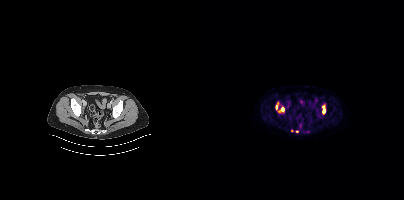
modality: PSMA PET/CT | tracer: 18F-PSMA | view: axial
Coordinates are pixels of the whole 404×200 image, on the PET (right) panel. PSMA-avid tumor lesion bounding boxes (x0, y0)-(x1, y1): (322, 105)-(325, 113) / (278, 107)-(284, 112) / (275, 102)-(278, 109). Small PSMA-avid foci (2 to 4 PET voxels across) near (center x, center y): (297, 131) / (291, 130).